- Left: CT. Right: PSMA PET, same axial level, [18F]PSMA-1007 tracer
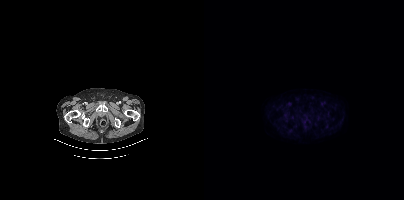
Findings: Negative for PSMA-avid disease on this slice.